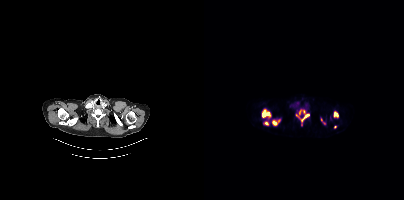
{"modality":"PSMA PET/CT","view":"axial","tracer":"[18F]PSMA-1007","image_size":[404,200],"boxes_on":"pet_panel","coord_format":"x0,y0,x1,y1","lesion_bboxes":[[296,110,309,122],[262,109,270,117],[272,120,279,125],[334,111,338,117]],"small_foci_centers":[[266,123],[334,126]]}